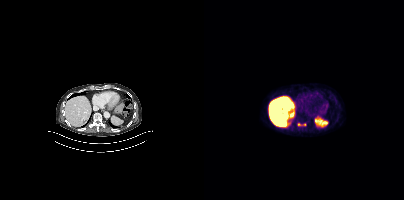
Coordinates are pixels of the whole 404×200 image, on the PET (right) panel. PSMA-avid tumor lesion bounding box (x0, y0)-(x1, y1): (297, 123)-(306, 125).